Technique: Left: CT. Right: PSMA PET, same axial level, 18F-PSMA tracer. acquired on GE Discovery 690. slice 252 of 299. PET matrix 256×256, 2.7 mm in-plane voxel size.
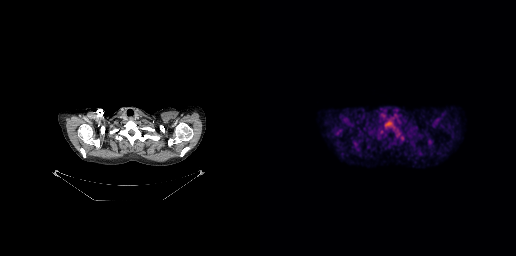
Findings: Coordinates are pixels of the whole 516×256 image, on the PET (right) panel. PSMA-avid tumor lesion bounding box (x0,y0,x1,y1): [384,118,394,128].